Two-panel axial: CT | PSMA PET, 18F-PSMA tracer. PET matrix 200×200, 4.1 mm in-plane voxel size.
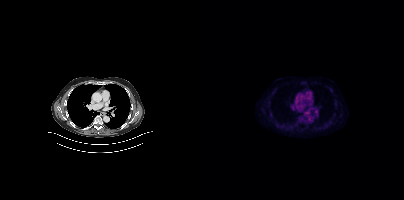
No tumor lesions annotated on this slice.